Left: CT. Right: PSMA PET, same axial level, 18F-PSMA tracer. Acquired on Siemens Biograph mCT Flow 20. Slice 350 of 462. PET matrix 200×200, 4.1 mm in-plane voxel size.
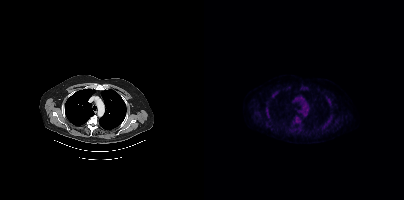
No PSMA-avid tumor lesions on this slice.